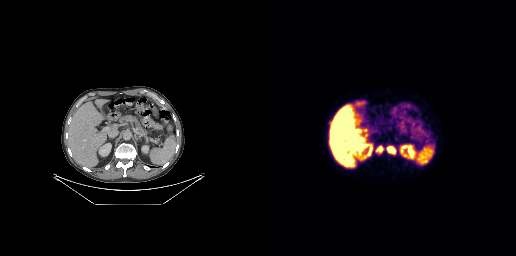
Findings: Coordinates are pixels of the whole 516×256 image, on the PET (right) panel. PSMA-avid tumor lesion bounding box (x0,y0,x1,y1): [375,145,396,155].
Technique: Paired axial CT (left) and PSMA PET (right), 18F tracer. acquired on GE Discovery 690. slice 143 of 263.